- Two-panel axial: CT | PSMA PET, 68Ga tracer
- acquired on Siemens Biograph mCT Flow 20
- PET matrix 200×200, 4.1 mm in-plane voxel size
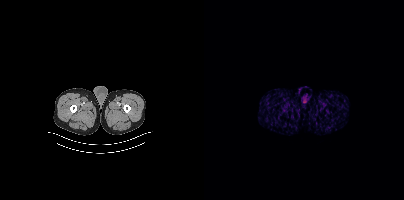
Findings: Negative for PSMA-avid disease on this slice.